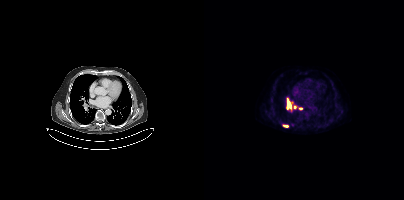
Coordinates are pixels of the whole 404×200 image, on the PET (right) panel. PSMA-avid tumor lesion bounding box (x1, y1, x2, y2): x1=283 y1=125 x2=288 y2=126. Small PSMA-avid foci (2 to 4 PET voxels across) near (center x, center y): (294, 107) | (300, 108).